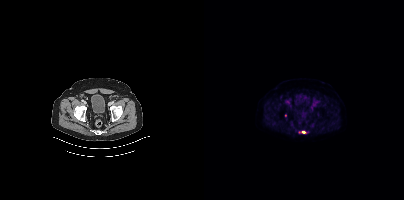
{"modality":"PSMA PET/CT","view":"axial","tracer":"18F","image_size":[404,200],"boxes_on":"pet_panel","coord_format":"x0,y0,x1,y1","lesion_bboxes":[[299,130,306,133]]}